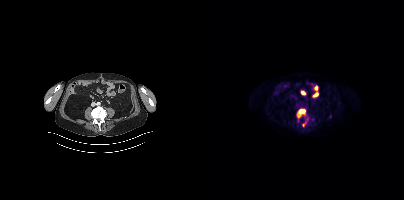
Technique: Paired axial CT (left) and PSMA PET (right), 18F tracer.
Findings: Coordinates are pixels of the whole 404×200 image, on the PET (right) panel. PSMA-avid tumor lesion bounding box (x0, y0)-(x1, y1): (297, 109)-(305, 117). Small PSMA-avid focus (2 to 4 PET voxels across) near (center x, center y): (303, 124).